- Left: CT. Right: PSMA PET, same axial level, [68Ga]Ga-PSMA-11 tracer
- acquired on Siemens Biograph 64-4R TruePoint
- slice 76 of 195
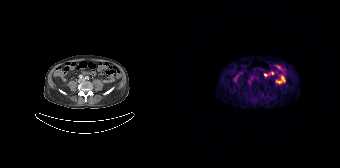
Findings: No PSMA-avid tumor lesions on this slice.